Paired axial CT (left) and PSMA PET (right), 18F-PSMA tracer. Slice 195 of 421.
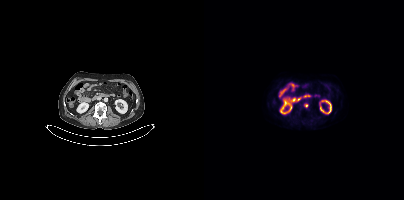
Coordinates are pixels of the whole 404×200 image, on the PET (right) panel. Small PSMA-avid focus (2 to 4 PET voxels across) near (center x, center y): (306, 105).